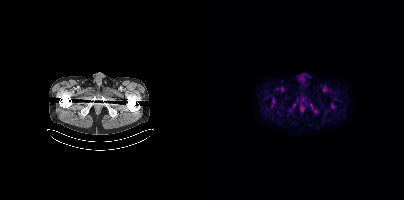
Findings: This slice has no annotated PSMA-avid lesion.
- Two-panel axial: CT | PSMA PET, 18F tracer
- slice 62 of 454
- PET matrix 200×200, 4.1 mm in-plane voxel size